modality: PSMA PET/CT | tracer: 68Ga-PSMA | view: axial | PET matrix: 168×168
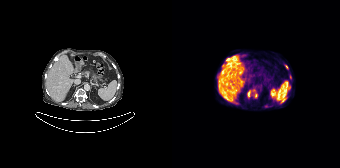
Coordinates are pixels of the whole 340×168 image, on the PET (right) panel. (showing 5 of 9 foci) PSMA-avid tumor lesion bounding box (x0,y0,x1,y1): [247,90,250,96]. Small PSMA-avid foci (2 to 4 PET voxels across) near (center x, center y): (256, 95) (285, 98) (286, 66) (228, 59).